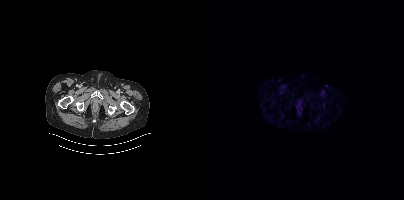
- Two-panel axial: CT | PSMA PET, 18F tracer
- PET matrix 200×200, 4.1 mm in-plane voxel size
Findings: This slice has no annotated PSMA-avid lesion.